Two-panel axial: CT | PSMA PET, [18F]PSMA-1007 tracer. Acquired on Siemens Biograph mCT Flow 20. PET matrix 200×200, 4.1 mm in-plane voxel size.
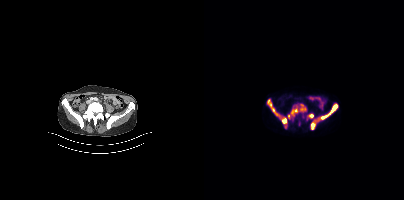
Coordinates are pixels of the whole 404×200 image, on the PET (right) panel. PSMA-avid tumor lesion bounding boxes (partial; 1 more focus not listed):
| # | x0 | y0 | x1 | y1 |
|---|---|---|---|---|
| 1 | 288 | 104 | 306 | 119 |
| 2 | 267 | 99 | 287 | 127 |
| 3 | 318 | 103 | 338 | 120 |
| 4 | 310 | 119 | 316 | 129 |
| 5 | 307 | 113 | 313 | 118 |